- Paired axial CT (left) and PSMA PET (right), 18F tracer
- PET matrix 200×200, 4.1 mm in-plane voxel size
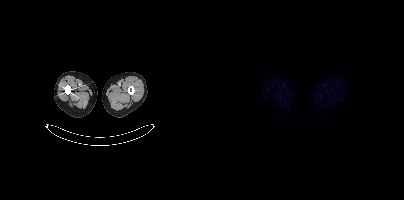
Findings: Negative for PSMA-avid disease on this slice.